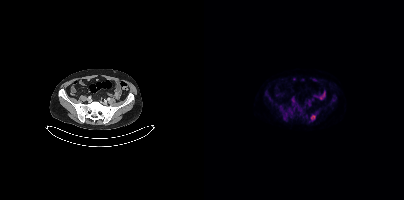
Findings: Coordinates are pixels of the whole 404×200 image, on the PET (right) panel. PSMA-avid tumor lesion bounding box (x0, y0)-(x1, y1): (311, 115)-(315, 120). Small PSMA-avid focus (2 to 4 PET voxels across) near (center x, center y): (285, 115).
Technique: Two-panel axial: CT | PSMA PET, 18F-PSMA tracer. slice 121 of 431.